Technique: Paired axial CT (left) and PSMA PET (right), [18F]PSMA-1007 tracer. acquired on Siemens Biograph mCT Flow 20.
Note: An anonymization step blacked out a rectangle over the head in this scan.
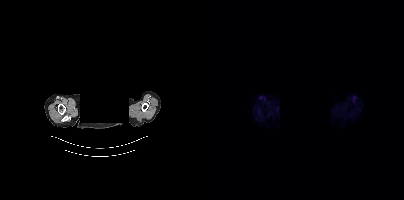
Findings: No tumor lesions annotated on this slice.